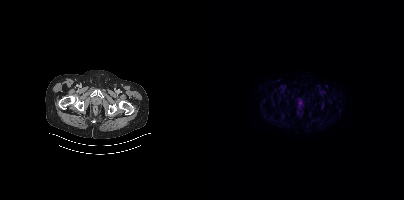
Two-panel axial: CT | PSMA PET, 18F-PSMA tracer. Acquired on Siemens Biograph mCT Flow 20. PET matrix 200×200, 4.1 mm in-plane voxel size. Negative for PSMA-avid disease on this slice.